Left: CT. Right: PSMA PET, same axial level, 18F tracer. PET matrix 200×200, 4.1 mm in-plane voxel size.
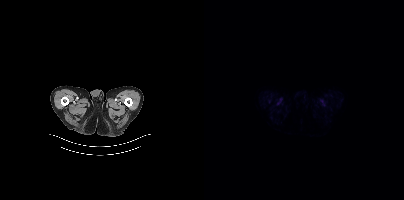
No PSMA-avid tumor lesions on this slice.